Technique: Two-panel axial: CT | PSMA PET, [18F]PSMA-1007 tracer. PET matrix 256×256, 2.7 mm in-plane voxel size.
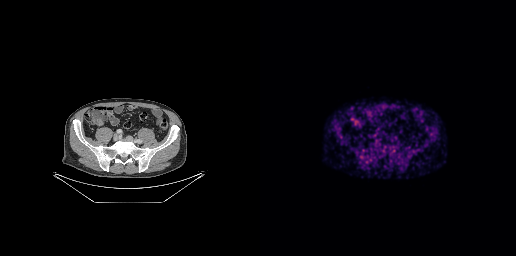
Findings: No PSMA-avid tumor lesions on this slice.